Technique: Paired axial CT (left) and PSMA PET (right), 18F-PSMA tracer. slice 137 of 435. PET matrix 200×200, 4.1 mm in-plane voxel size.
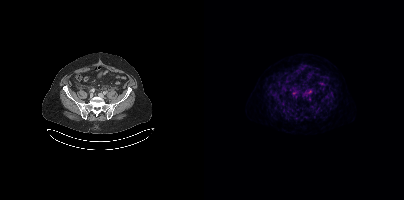
Findings: Coordinates are pixels of the whole 404×200 image, on the PET (right) panel. Small PSMA-avid focus (2 to 4 PET voxels across) near (center x, center y): (304, 98).